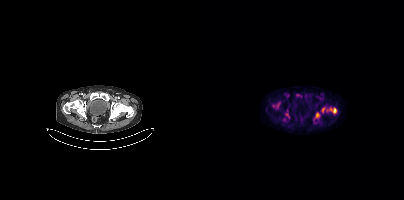
- Left: CT. Right: PSMA PET, same axial level, [18F]PSMA-1007 tracer
- slice 55 of 373
- PET matrix 200×200, 4.1 mm in-plane voxel size
Findings: Coordinates are pixels of the whole 404×200 image, on the PET (right) panel. (showing 4 of 5 foci) PSMA-avid tumor lesion bounding boxes (x0, y0)-(x1, y1): (330, 108)-(336, 113); (316, 113)-(319, 117); (322, 108)-(324, 112). Small PSMA-avid focus (2 to 4 PET voxels across) near (center x, center y): (287, 114).